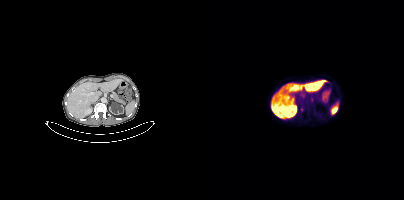
Paired axial CT (left) and PSMA PET (right), [18F]PSMA-1007 tracer. Acquired on Siemens Biograph mCT Flow 20. Slice 210 of 448. PET matrix 200×200, 4.1 mm in-plane voxel size. Coordinates are pixels of the whole 404×200 image, on the PET (right) panel. Small PSMA-avid focus (2 to 4 PET voxels across) near (center x, center y): (301, 109).